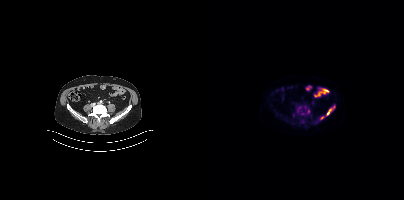
Two-panel axial: CT | PSMA PET, 18F tracer. Acquired on Siemens Biograph mCT Flow 20. PET matrix 200×200, 4.1 mm in-plane voxel size.
Coordinates are pixels of the whole 404×200 image, on the PET (right) panel. PSMA-avid tumor lesion bounding boxes (partial; 2 more foci not listed):
| # | x0 | y0 | x1 | y1 |
|---|---|---|---|---|
| 1 | 326 | 106 | 335 | 115 |
Small PSMA-avid foci (2 to 4 PET voxels across) near (center x, center y): (294, 115); (321, 117); (308, 111); (302, 113).